Paired axial CT (left) and PSMA PET (right), 18F-PSMA tracer. Slice position z = -734 mm.
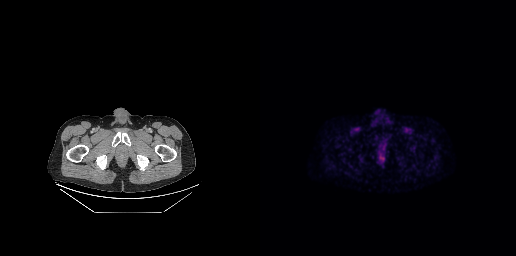
This slice has no annotated PSMA-avid lesion.